- Paired axial CT (left) and PSMA PET (right), [18F]PSMA-1007 tracer
- slice position z = -1154 mm
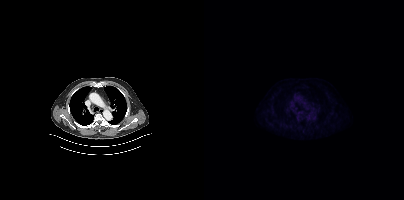
Findings: Negative for PSMA-avid disease on this slice.